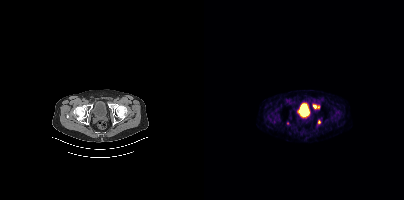
Coordinates are pixels of the whole 404×200 image, on the PET (right) panel. PSMA-avid tumor lesion bounding box (x0,y0,x1,y1): [313,104,319,108]. Small PSMA-avid foci (2 to 4 PET voxels across) near (center x, center y): (319, 121) (287, 123).